Two-panel axial: CT | PSMA PET, 18F tracer. Slice position z = -1500 mm.
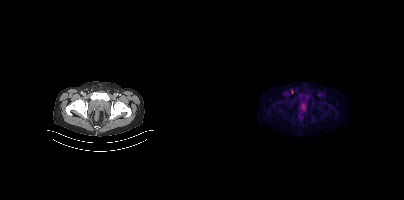
Coordinates are pixels of the whole 404×200 image, on the PET (right) panel. Small PSMA-avid focus (2 to 4 PET voxels across) near (center x, center y): (292, 91).